Left: CT. Right: PSMA PET, same axial level, [18F]PSMA-1007 tracer.
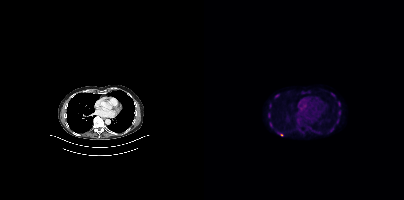
Coordinates are pixels of the whole 404×200 image, on the PET (right) panel. PSMA-avid tumor lesion bounding boxes (partial; 1 more focus not listed):
| # | x0 | y0 | x1 | y1 |
|---|---|---|---|---|
| 1 | 338 | 101 | 340 | 106 |
| 2 | 338 | 110 | 340 | 115 |
| 3 | 275 | 94 | 279 | 97 |
| 4 | 270 | 123 | 272 | 127 |
| 5 | 268 | 113 | 269 | 117 |
Small PSMA-avid foci (2 to 4 PET voxels across) near (center x, center y): (270, 105); (337, 120); (281, 134).